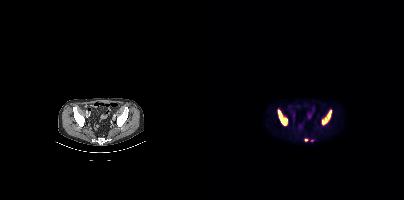
{"modality":"PSMA PET/CT","view":"axial","tracer":"[18F]PSMA-1007","image_size":[404,200],"boxes_on":"pet_panel","coord_format":"x0,y0,x1,y1","partial":true,"lesion_bboxes":[[278,110,286,124],[322,118,327,125],[328,110,331,119]],"small_foci_centers":[[305,139]]}